Left: CT. Right: PSMA PET, same axial level, 18F-PSMA tracer. Acquired on Siemens Biograph mCT Flow 20. Slice position z = -1086 mm. PET matrix 200×200, 4.1 mm in-plane voxel size.
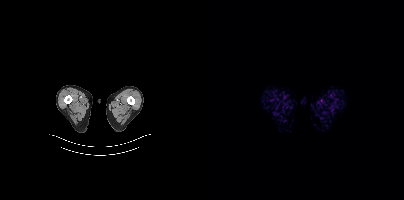
No PSMA-avid tumor lesions on this slice.